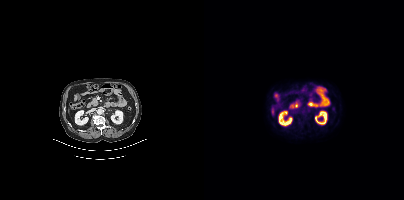
{"modality":"PSMA PET/CT","view":"axial","tracer":"18F","image_size":[404,200],"boxes_on":"pet_panel","coord_format":"x0,y0,x1,y1","psma_avid_lesions":false}